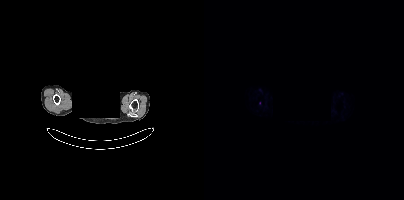
- the head region is masked for de-identification
- Paired axial CT (left) and PSMA PET (right), [68Ga]Ga-PSMA-11 tracer
- slice 368 of 411
- PET matrix 200×200, 4.1 mm in-plane voxel size
Findings: Coordinates are pixels of the whole 404×200 image, on the PET (right) panel. Small PSMA-avid focus (2 to 4 PET voxels across) near (center x, center y): (259, 103).